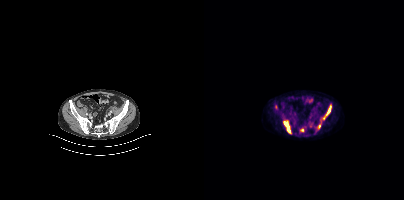
{"modality":"PSMA PET/CT","view":"axial","tracer":"18F","image_size":[404,200],"boxes_on":"pet_panel","coord_format":"x0,y0,x1,y1","lesion_bboxes":[[283,121,290,133],[323,105,331,119]],"small_foci_centers":[[301,130],[319,125]]}